modality: PSMA PET/CT | tracer: 18F-PSMA | view: axial | PET matrix: 200×200
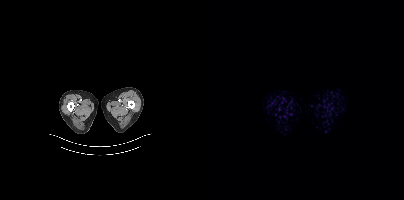
This slice has no annotated PSMA-avid lesion.